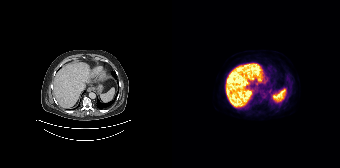
{"image_size":[340,168],"boxes_on":"pet_panel","coord_format":"x0,y0,x1,y1","psma_avid_lesions":false,"modality":"PSMA PET/CT","view":"axial","tracer":"[18F]PSMA-1007"}